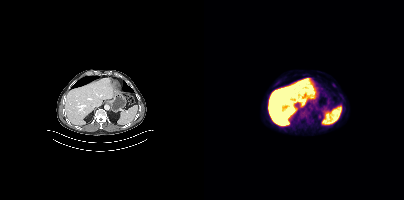
Technique: Two-panel axial: CT | PSMA PET, 18F-PSMA tracer. acquired on Siemens Biograph mCT Flow 20. PET matrix 200×200, 4.1 mm in-plane voxel size.
Findings: No PSMA-avid tumor lesions on this slice.